modality: PSMA PET/CT | tracer: 18F | view: axial | PET matrix: 200×200
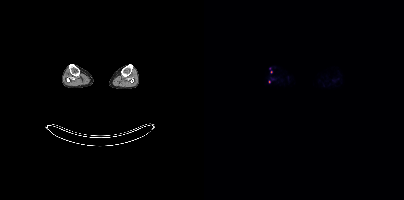
Coordinates are pixels of the whole 404×200 image, on the PET (right) panel. (showing 1 of 2 foci) Small PSMA-avid focus (2 to 4 PET voxels across) near (center x, center y): (269, 81).